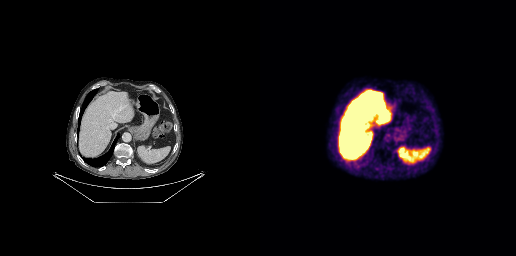
- Left: CT. Right: PSMA PET, same axial level, 18F tracer
- PET matrix 256×256, 2.7 mm in-plane voxel size
Findings: No PSMA-avid tumor lesions on this slice.